modality: PSMA PET/CT | tracer: [68Ga]Ga-PSMA-11 | view: axial | PET matrix: 256×256
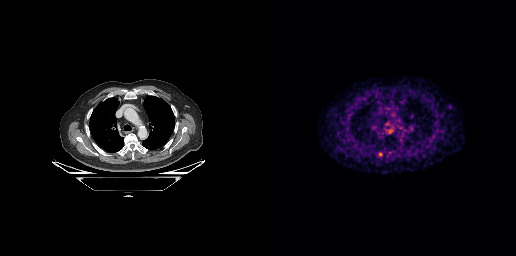
Coordinates are pixels of the whole 516×256 image, on the PET (right) panel. PSMA-avid tumor lesion bounding box (x0,y0,x1,y1): [379,152,382,156].